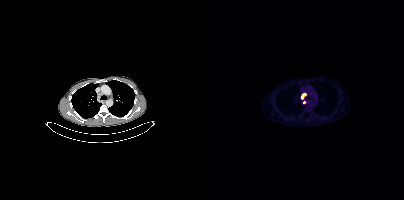
Coordinates are pixels of the whole 404×200 image, on the PET (right) panel. PSMA-avid tumor lesion bounding box (x0,y0,x1,y1): [301,93,305,98]. Small PSMA-avid foci (2 to 4 PET voxels across) near (center x, center y): (304, 102); (301, 88).